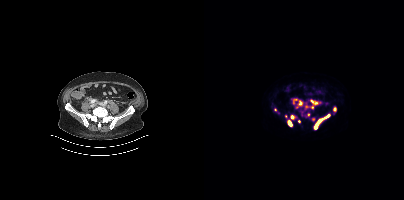
modality: PSMA PET/CT | tracer: 18F | view: axial | PET matrix: 200×200
Coordinates are pixels of the whole 404×200 image, on the PET (right) panel. (showing 11 of 16 foci) PSMA-avid tumor lesion bounding boxes (x0, y0)-(x1, y1): (314, 114)-(330, 129) | (287, 120)-(292, 126) | (310, 100)-(317, 104) | (298, 101)-(302, 105) | (291, 115)-(294, 119) | (333, 107)-(336, 111). Small PSMA-avid foci (2 to 4 PET voxels across) near (center x, center y): (312, 107) | (295, 99) | (299, 121) | (308, 114) | (285, 116).